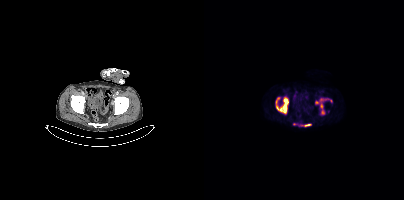
modality: PSMA PET/CT | tracer: 18F | view: axial
Coordinates are pixels of the whole 404×200 image, on the PET (right) panel. PSMA-avid tumor lesion bounding boxes (x0,y0,x1,y1): [275,96,288,114], [315,98,326,114], [300,124,311,126], [328,99,332,101]. Small PSMA-avid focus (2 to 4 PET voxels across) near (center x, center y): (294, 124).